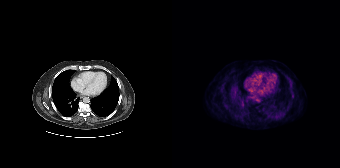
Only PSMA-avid lesion pieces thinner than 2 PET voxels on this slice (not listed).